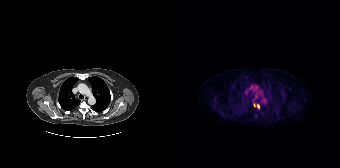
{"image_size":[340,168],"boxes_on":"pet_panel","coord_format":"x0,y0,x1,y1","lesion_bboxes":[],"small_foci_centers":[[258,106],[255,116],[254,105]],"modality":"PSMA PET/CT","view":"axial","tracer":"18F-PSMA"}